A rectangle over the head was blacked out to remove identifiable facial features. Two-panel axial: CT | PSMA PET, [68Ga]Ga-PSMA-11 tracer. PET matrix 168×168, 4.1 mm in-plane voxel size.
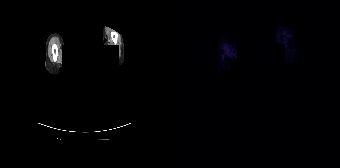
No tumor lesions annotated on this slice.